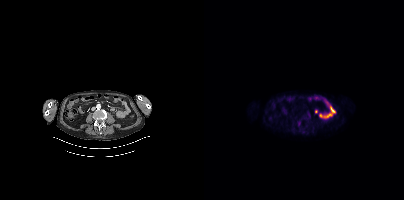
Coordinates are pixels of the whole 404×200 image, on the PET (right) panel. (showing 1 of 2 foci) Small PSMA-avid focus (2 to 4 PET voxels across) near (center x, center y): (299, 122). Two-panel axial: CT | PSMA PET, 18F-PSMA tracer. Acquired on Siemens Biograph mCT Flow 20. Slice position z = -1232 mm.